redaction: head region blacked out before release | modality: PSMA PET/CT | tracer: 18F-PSMA | view: axial | PET matrix: 200×200
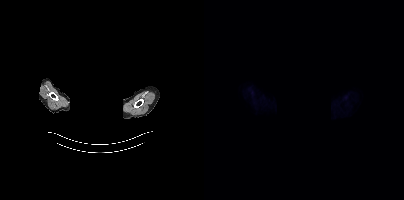
This slice has no annotated PSMA-avid lesion.